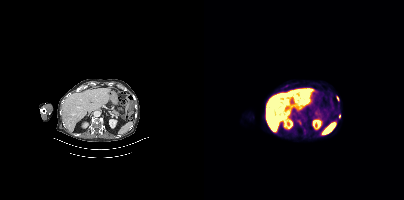
{"image_size":[404,200],"boxes_on":"pet_panel","coord_format":"x0,y0,x1,y1","lesion_bboxes":[[336,96,339,100],[339,114,340,118]],"small_foci_centers":[[299,122]],"modality":"PSMA PET/CT","view":"axial","tracer":"18F"}